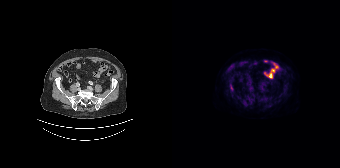
{"modality":"PSMA PET/CT","view":"axial","tracer":"18F","image_size":[340,168],"boxes_on":"pet_panel","coord_format":"x0,y0,x1,y1","partial":true,"lesion_bboxes":[]}